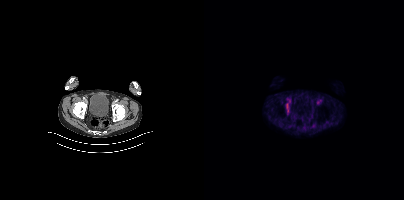
Findings: This slice has no annotated PSMA-avid lesion.
- Left: CT. Right: PSMA PET, same axial level, 18F tracer
- slice position z = -911 mm
- PET matrix 200×200, 4.1 mm in-plane voxel size